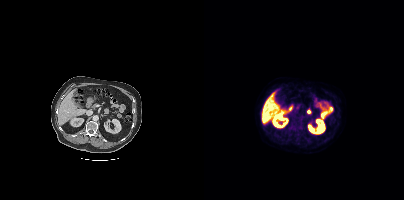
{"modality":"PSMA PET/CT","view":"axial","tracer":"18F-PSMA","image_size":[404,200],"boxes_on":"pet_panel","coord_format":"x0,y0,x1,y1","psma_avid_lesions":false}